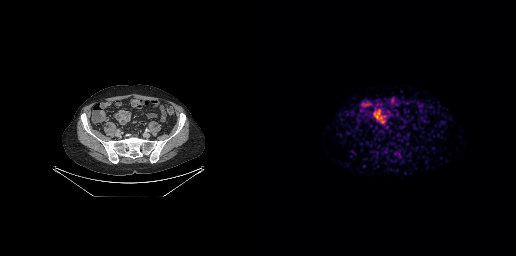
No tumor lesions annotated on this slice.